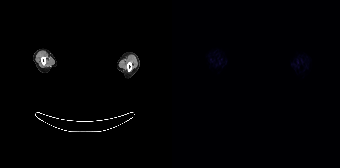
{"modality":"PSMA PET/CT","view":"axial","tracer":"18F","image_size":[340,168],"boxes_on":"pet_panel","coord_format":"x0,y0,x1,y1","psma_avid_lesions":false,"redaction":"face masked with black rectangle"}